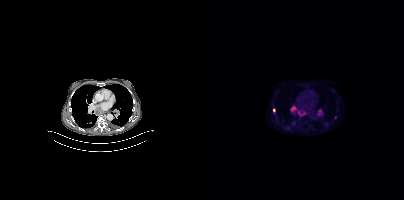
Coordinates are pixels of the whole 404×200 image, on the PET (right) panel. (showing 6 of 7 foci) PSMA-avid tumor lesion bounding boxes (x0,y0,x1,y1): [297,110,307,116], [290,106,296,111], [317,110,321,114]. Small PSMA-avid foci (2 to 4 PET voxels across) near (center x, center y): (294, 122), (274, 110), (288, 127).